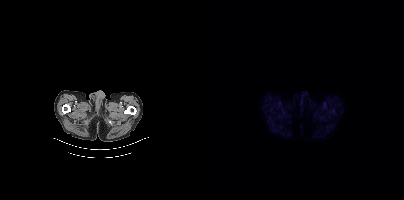
Negative for PSMA-avid disease on this slice.